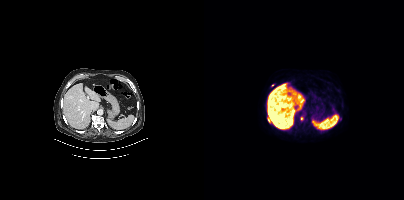
modality: PSMA PET/CT | tracer: 18F-PSMA | view: axial | PET matrix: 200×200
Coordinates are pixels of the whole 404×200 image, on the PET (right) panel. Small PSMA-avid foci (2 to 4 PET voxels across) near (center x, center y): (301, 118) | (272, 85).